modality: PSMA PET/CT | tracer: 68Ga | view: axial | PET matrix: 200×200 | redaction: privacy mask over head
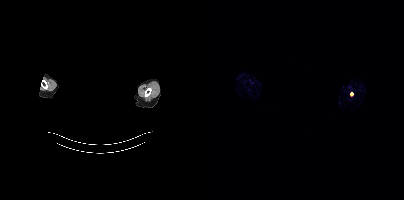
Coordinates are pixels of the whole 404×200 image, on the PET (right) panel. Small PSMA-avid focus (2 to 4 PET voxels across) near (center x, center y): (351, 94).